Paired axial CT (left) and PSMA PET (right), [18F]PSMA-1007 tracer. Acquired on GE Discovery 690. Slice 217 of 263. PET matrix 256×256, 2.7 mm in-plane voxel size.
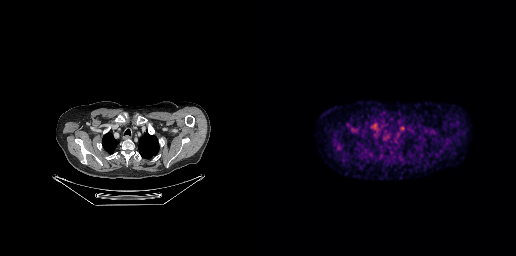
No tumor lesions annotated on this slice.